Technique: Paired axial CT (left) and PSMA PET (right), 18F tracer. slice position z = -1040 mm. PET matrix 200×200, 4.1 mm in-plane voxel size.
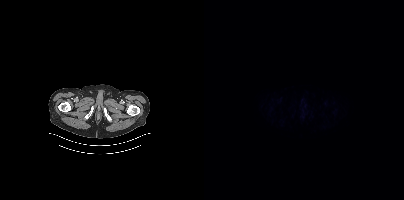
Findings: No PSMA-avid tumor lesions on this slice.